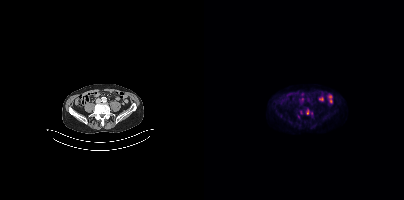
Findings: Coordinates are pixels of the whole 404×200 image, on the PET (right) panel. PSMA-avid tumor lesion bounding boxes (x1, y1, x2, y2): x1=306 y1=109 x2=308 y2=114; x1=300 y1=110 x2=302 y2=114. Small PSMA-avid focus (2 to 4 PET voxels across) near (center x, center y): (298, 116).
Technique: Left: CT. Right: PSMA PET, same axial level, 18F tracer. acquired on Siemens Biograph mCT Flow 20.